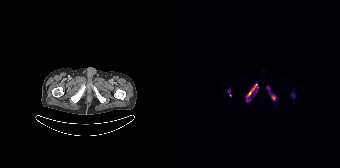
Coordinates are pixels of the whole 340×168 image, on the PET (right) panel. (showing 6 of 7 foci) PSMA-avid tumor lesion bounding boxes (x0, y0)-(x1, y1): (246, 83)-(258, 101); (270, 94)-(275, 100); (291, 93)-(295, 98); (267, 87)-(269, 91). Small PSMA-avid foci (2 to 4 PET voxels across) near (center x, center y): (229, 90); (230, 95).